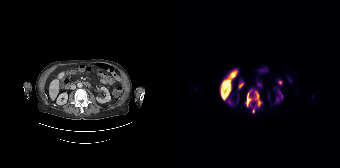
Coordinates are pixels of the whole 340×168 image, on the PET (right) panel. PSMA-avid tumor lesion bounding box (x0,y0,x1,y1): [245,90,261,112].